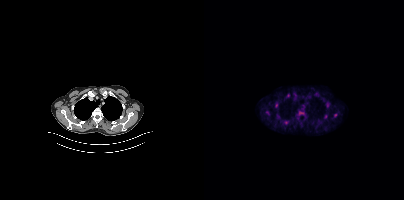
Two-panel axial: CT | PSMA PET, 18F tracer. Coordinates are pixels of the whole 404×200 image, on the PET (right) panel. PSMA-avid tumor lesion bounding boxes (x0,y0,x1,y1): [326,102,329,107] [334,113,337,117]. Small PSMA-avid foci (2 to 4 PET voxels across) near (center x, center y): (325, 116) (267, 112) (285, 122) (278, 116).